modality: PSMA PET/CT | tracer: 18F | view: axial | PET matrix: 200×200
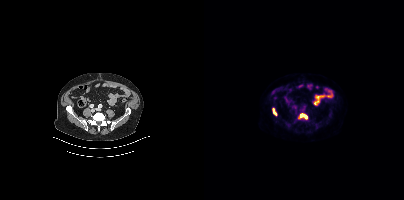
Coordinates are pixels of the whole 404×200 image, on the PET (right) panel. PSMA-avid tumor lesion bounding boxes (x1, y1, x2, y2): x1=300 y1=113 x2=307 y2=119 | x1=273 y1=108 x2=276 y2=115.